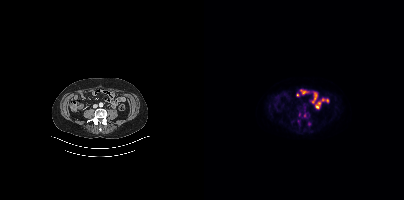
Paired axial CT (left) and PSMA PET (right), [18F]PSMA-1007 tracer. PET matrix 200×200, 4.1 mm in-plane voxel size.
Coordinates are pixels of the whole 404×200 image, on the PET (right) panel. PSMA-avid tumor lesion bounding boxes:
| # | x0 | y0 | x1 | y1 |
|---|---|---|---|---|
| 1 | 308 | 122 | 311 | 126 |
| 2 | 298 | 121 | 300 | 125 |
Small PSMA-avid foci (2 to 4 PET voxels across) near (center x, center y): (304, 115); (299, 114).